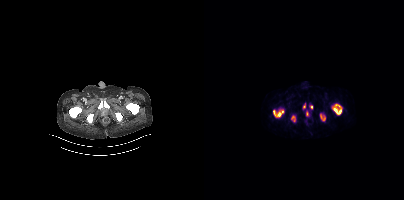
{"modality":"PSMA PET/CT","view":"axial","tracer":"[68Ga]Ga-PSMA-11","image_size":[404,200],"boxes_on":"pet_panel","coord_format":"x0,y0,x1,y1","psma_avid_lesions":false}